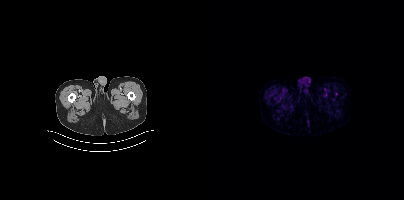
{"modality":"PSMA PET/CT","view":"axial","tracer":"18F","image_size":[404,200],"boxes_on":"pet_panel","coord_format":"x0,y0,x1,y1","partial":true,"lesion_bboxes":[]}